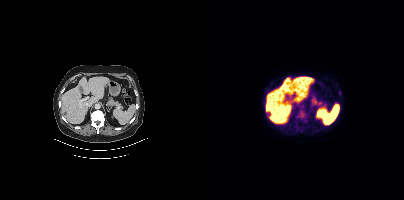
Left: CT. Right: PSMA PET, same axial level, 18F tracer. Slice position z = -1053 mm.
Coordinates are pixels of the whole 404×200 image, on the PET (right) panel. PSMA-avid tumor lesion bounding boxes (partial; 1 more focus not listed):
| # | x0 | y0 | x1 | y1 |
|---|---|---|---|---|
| 1 | 295 | 110 | 308 | 121 |
| 2 | 295 | 122 | 298 | 126 |
Small PSMA-avid focus (2 to 4 PET voxels across) near (center x, center y): (339, 92).